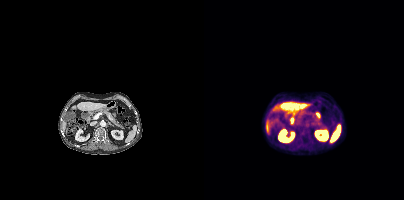
modality: PSMA PET/CT | tracer: 18F-PSMA | view: axial
This slice has no annotated PSMA-avid lesion.